modality: PSMA PET/CT | tracer: 18F | view: axial | PET matrix: 200×200
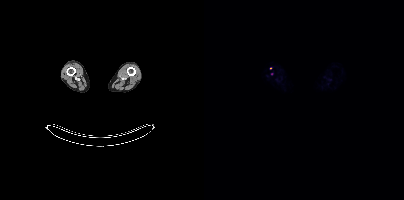
Coordinates are pixels of the whole 404×200 image, on the PET (right) panel. (showing 1 of 2 foci) Small PSMA-avid focus (2 to 4 PET voxels across) near (center x, center y): (272, 73).